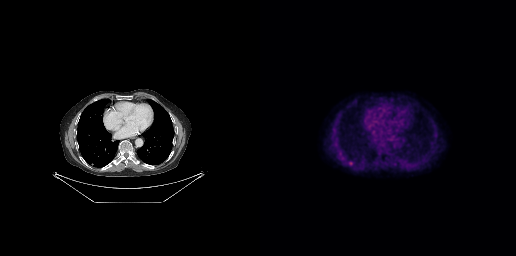
{"modality":"PSMA PET/CT","view":"axial","tracer":"18F-PSMA","image_size":[516,256],"boxes_on":"pet_panel","coord_format":"x0,y0,x1,y1","lesion_bboxes":[[349,161,353,164]]}